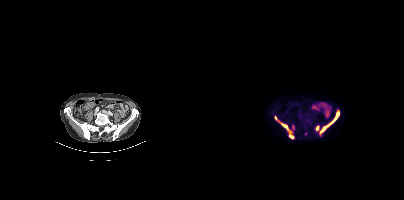
Left: CT. Right: PSMA PET, same axial level, 18F tracer. Acquired on Siemens Biograph mCT Flow 20. PET matrix 200×200, 4.1 mm in-plane voxel size. Coordinates are pixels of the whole 404×200 image, on the PET (right) panel. PSMA-avid tumor lesion bounding boxes (x0, y0)-(x1, y1): (319, 112)-(339, 134) | (275, 116)-(293, 138) | (316, 126)-(318, 130). Small PSMA-avid foci (2 to 4 PET voxels across) near (center x, center y): (292, 127) | (305, 133).